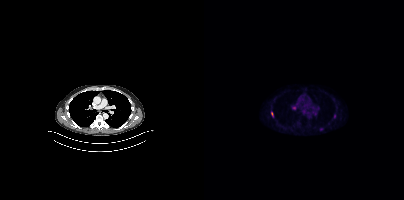
Coordinates are pixels of the whole 404×200 image, on the PET (right) panel. PSMA-avid tumor lesion bounding box (x1, y1, x2, y2): x1=271 y1=112 x2=273 y2=116. Small PSMA-avid focus (2 to 4 PET voxels across) near (center x, center y): (334, 116).